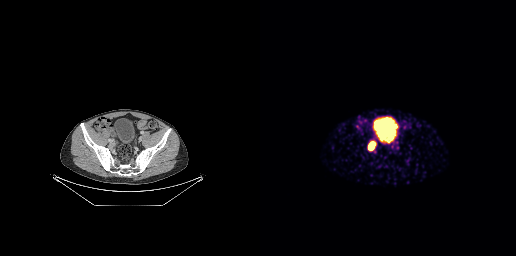
Findings: Coordinates are pixels of the whole 516×256 image, on the PET (right) panel. PSMA-avid tumor lesion bounding box (x0,y0,x1,y1): [368,142,374,149].
Technique: Two-panel axial: CT | PSMA PET, [68Ga]Ga-PSMA-11 tracer. acquired on GE Discovery 690. slice 73 of 263.